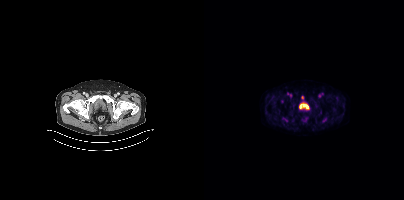
modality: PSMA PET/CT | tracer: 18F-PSMA | view: axial
Coordinates are pixels of the whole 404×200 image, on the PET (right) panel. PSMA-avid tumor lesion bounding boxes (x0,y0,x1,y1): [283,117,287,121]; [322,118,326,122]. Small PSMA-avid focus (2 to 4 PET voxels across) near (center x, center y): (281, 101).